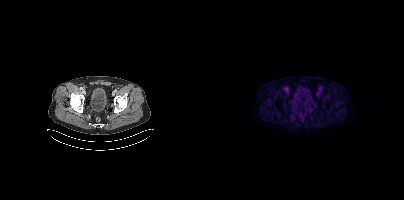
{"modality":"PSMA PET/CT","view":"axial","tracer":"18F-PSMA","image_size":[404,200],"boxes_on":"pet_panel","coord_format":"x0,y0,x1,y1","psma_avid_lesions":false}